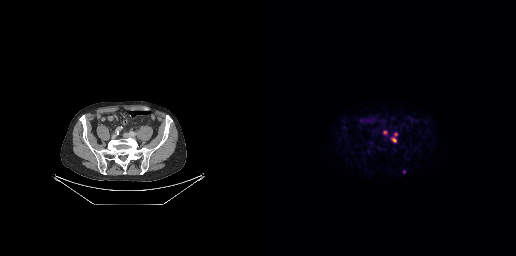
modality: PSMA PET/CT | tracer: [18F]PSMA-1007 | view: axial
Coordinates are pixels of the whole 516×256 image, on the PET (right) panel. PSMA-avid tumor lesion bounding boxes (x0, y0)-(x1, y1): (391, 132)-(397, 142) / (383, 130)-(387, 134). Small PSMA-avid focus (2 to 4 PET voxels across) near (center x, center y): (404, 171).